de-identification: rectangular block over head set to black | modality: PSMA PET/CT | tracer: 18F | view: axial | PET matrix: 200×200
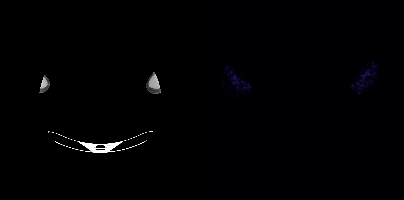
This slice has no annotated PSMA-avid lesion.